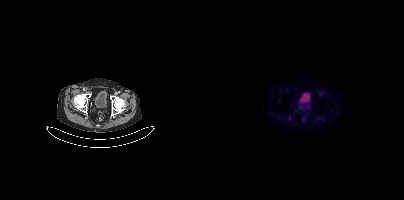
- Left: CT. Right: PSMA PET, same axial level, 18F-PSMA tracer
Findings: This slice has no annotated PSMA-avid lesion.